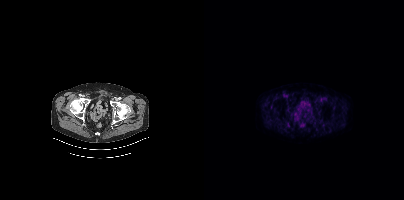
This slice has no annotated PSMA-avid lesion.